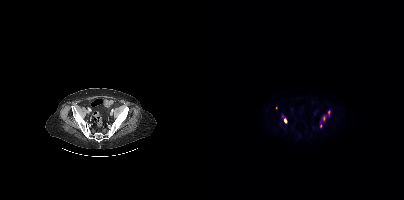
Coordinates are pixels of the whole 404×200 image, on the PET (right) panel. (showing 4 of 5 foci) PSMA-avid tumor lesion bounding boxes (x0, y0)-(x1, y1): (323, 115)-(325, 121); (284, 118)-(286, 122); (328, 111)-(330, 116). Small PSMA-avid focus (2 to 4 PET voxels across) near (center x, center y): (320, 125). Two-panel axial: CT | PSMA PET, 18F-PSMA tracer. Acquired on Siemens Biograph mCT Flow 20. Slice 96 of 389.